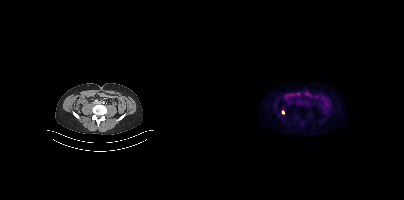
Coordinates are pixels of the whole 404×200 image, on the PET (right) panel. Small PSMA-avid focus (2 to 4 PET voxels across) near (center x, center y): (283, 112).